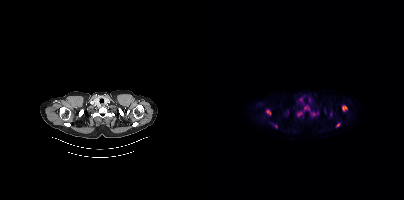
Left: CT. Right: PSMA PET, same axial level, [18F]PSMA-1007 tracer. Acquired on Siemens Biograph mCT Flow 20. PET matrix 200×200, 4.1 mm in-plane voxel size. Coordinates are pixels of the whole 404×200 image, on the PET (right) panel. (showing 8 of 11 foci) PSMA-avid tumor lesion bounding boxes (x1, y1, x2, y2): x1=342 y1=105 x2=347 y2=110 / x1=266 y1=110 x2=270 y2=115 / x1=304 y1=107 x2=309 y2=109 / x1=336 y1=123 x2=340 y2=126. Small PSMA-avid foci (2 to 4 PET voxels across) near (center x, center y): (275, 126) / (299, 113) / (313, 114) / (318, 113).